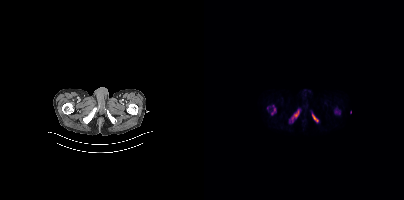
Coordinates are pixels of the whole 404×200 image, on the PET (right) panel. (showing 4 of 5 foci) PSMA-avid tumor lesion bounding boxes (x0,y0,x1,y1): [294,111,298,117], [271,108,275,114]. Small PSMA-avid foci (2 to 4 PET voxels across) near (center x, center y): (316, 119), (313, 115).